Technique: Left: CT. Right: PSMA PET, same axial level, 68Ga-PSMA tracer. acquired on Siemens Biograph 64-4R TruePoint. slice position z = -1368 mm. PET matrix 168×168, 4.1 mm in-plane voxel size.
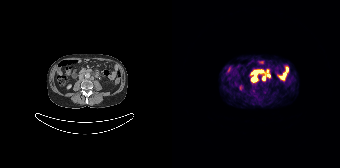
Findings: Coordinates are pixels of the whole 340×168 image, on the PET (right) panel. PSMA-avid tumor lesion bounding box (x1, y1, x2, y2): x1=251 y1=76 x2=256 y2=81. Small PSMA-avid foci (2 to 4 PET voxels across) near (center x, center y): (268, 75) / (263, 78) / (267, 70) / (255, 73).